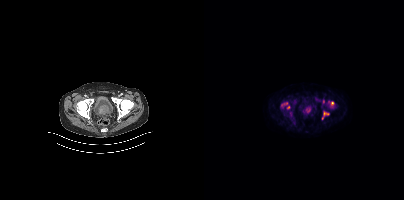
{"modality":"PSMA PET/CT","view":"axial","tracer":"[18F]PSMA-1007","image_size":[404,200],"boxes_on":"pet_panel","coord_format":"x0,y0,x1,y1","partial":true,"lesion_bboxes":[[280,104,289,109],[322,111,329,119],[331,101,333,105]],"small_foci_centers":[[323,101]]}